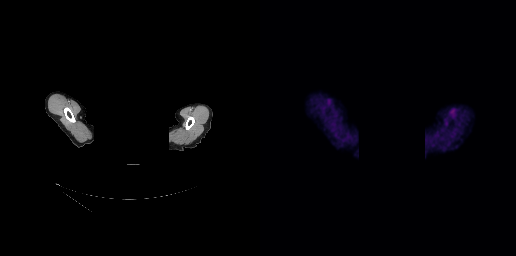
Findings: No PSMA-avid tumor lesions on this slice.
Technique: Paired axial CT (left) and PSMA PET (right), 18F tracer. slice 239 of 263. PET matrix 256×256, 2.7 mm in-plane voxel size.
Note: A rectangular block over the head has been blanked out for de-identification.